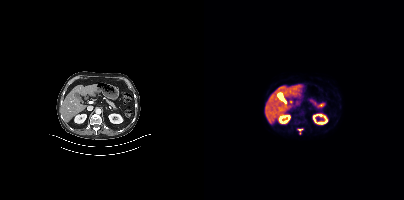
Two-panel axial: CT | PSMA PET, 18F-PSMA tracer. Acquired on Siemens Biograph mCT Flow 20.
Coordinates are pixels of the whole 404×200 image, on the PET (right) panel. PSMA-avid tumor lesion bounding boxes (partial; 1 more focus not listed):
| # | x0 | y0 | x1 | y1 |
|---|---|---|---|---|
| 1 | 298 | 129 | 302 | 131 |